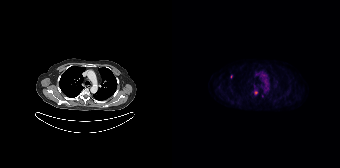
{"image_size":[340,168],"boxes_on":"pet_panel","coord_format":"x0,y0,x1,y1","lesion_bboxes":[[254,90,257,94]],"modality":"PSMA PET/CT","view":"axial","tracer":"18F"}